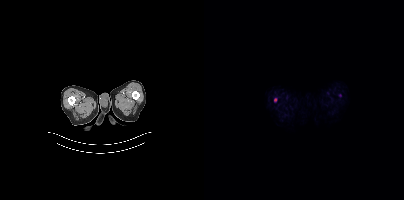
Technique: Left: CT. Right: PSMA PET, same axial level, 18F tracer. acquired on Siemens Biograph mCT Flow 20. slice 20 of 413. PET matrix 200×200, 4.1 mm in-plane voxel size.
Findings: Coordinates are pixels of the whole 404×200 image, on the PET (right) panel. Small PSMA-avid focus (2 to 4 PET voxels across) near (center x, center y): (275, 99).